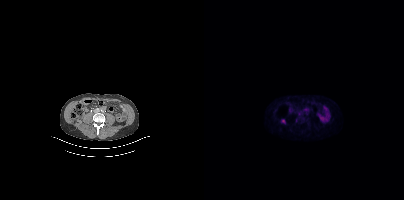
{"modality":"PSMA PET/CT","view":"axial","tracer":"18F","image_size":[404,200],"boxes_on":"pet_panel","coord_format":"x0,y0,x1,y1","lesion_bboxes":[[281,119,285,123]],"small_foci_centers":[[305,109]]}